Paired axial CT (left) and PSMA PET (right), [18F]PSMA-1007 tracer. Slice position z = 502 mm. PET matrix 200×200, 4.1 mm in-plane voxel size.
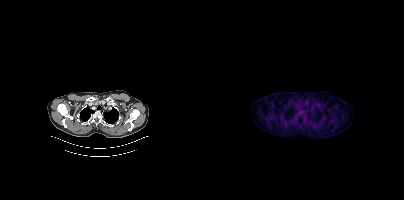
This slice has no annotated PSMA-avid lesion.